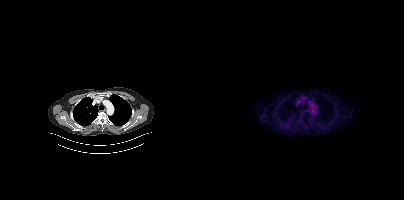
{"modality":"PSMA PET/CT","view":"axial","tracer":"[18F]PSMA-1007","image_size":[404,200],"boxes_on":"pet_panel","coord_format":"x0,y0,x1,y1","psma_avid_lesions":false}